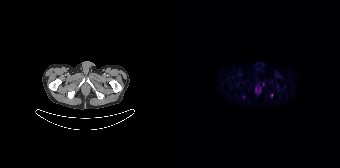
- Paired axial CT (left) and PSMA PET (right), 18F-PSMA tracer
Findings: Coordinates are pixels of the whole 340×168 image, on the PET (right) panel. Small PSMA-avid focus (2 to 4 PET voxels across) near (center x, center y): (271, 95).